- Two-panel axial: CT | PSMA PET, 18F-PSMA tracer
- acquired on Siemens Biograph mCT Flow 20
- slice position z = -708 mm
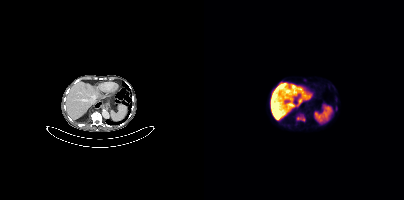
Findings: Coordinates are pixels of the whole 404×200 image, on the PET (right) panel. PSMA-avid tumor lesion bounding box (x0, y0)-(x1, y1): (296, 114)-(305, 121).